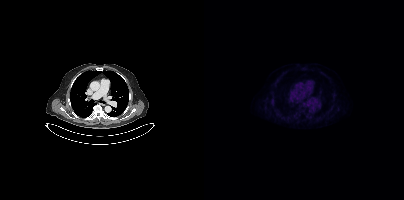
No PSMA-avid tumor lesions on this slice. Two-panel axial: CT | PSMA PET, 18F tracer. Acquired on Siemens Biograph mCT Flow 20. PET matrix 200×200, 4.1 mm in-plane voxel size.